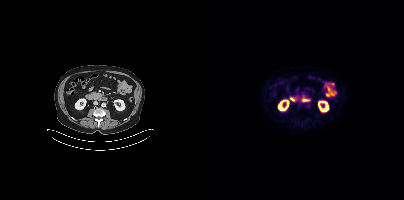
Negative for PSMA-avid disease on this slice.